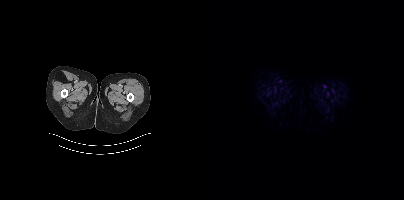
modality: PSMA PET/CT | tracer: [18F]PSMA-1007 | view: axial | PET matrix: 200×200
This slice has no annotated PSMA-avid lesion.